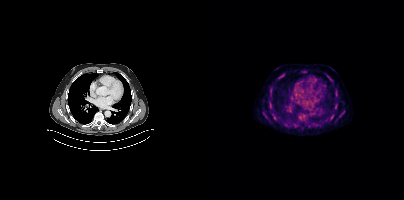
Coordinates are pixels of the whole 404×200 image, on the PET (right) panel. (showing 6 of 10 foci) PSMA-avid tumor lesion bounding boxes (x0,y0,x1,y1): [280,73,284,77]; [331,114,333,118]; [264,115,268,118]. Small PSMA-avid foci (2 to 4 PET voxels across) near (center x, center y): (335, 106); (275, 118); (304, 70).